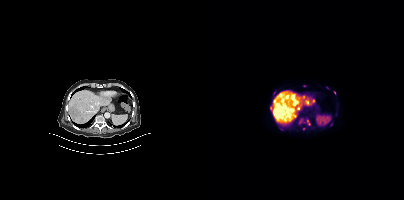
modality: PSMA PET/CT | tracer: 18F-PSMA | view: axial
Coordinates are pixels of the whole 404×200 image, on the PET (right) panel. (showing 2 of 3 foci) Small PSMA-avid foci (2 to 4 PET voxels across) near (center x, center y): (309, 123) / (270, 109).